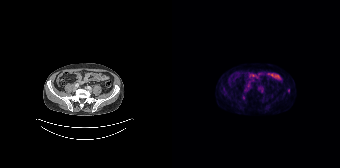
Coordinates are pixels of the whole 340×168 image, on the PET (right) panel. (showing 3 of 4 foci) Small PSMA-avid foci (2 to 4 PET voxels across) near (center x, center y): (288, 90) | (245, 89) | (243, 97). Left: CT. Right: PSMA PET, same axial level, 18F-PSMA tracer. Acquired on Siemens Biograph 64-4R TruePoint. PET matrix 168×168, 4.1 mm in-plane voxel size.